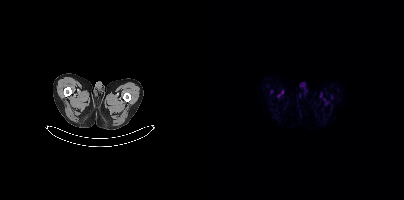
This slice has no annotated PSMA-avid lesion.